- a rectangular privacy mask was applied before release
- Two-panel axial: CT | PSMA PET, 18F-PSMA tracer
- PET matrix 200×200, 4.1 mm in-plane voxel size
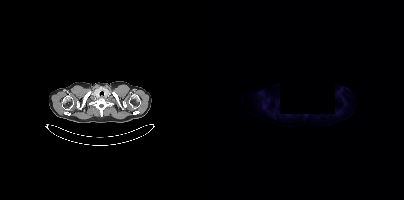
Findings: Negative for PSMA-avid disease on this slice.